- Paired axial CT (left) and PSMA PET (right), [18F]PSMA-1007 tracer
- acquired on Siemens Biograph mCT Flow 20
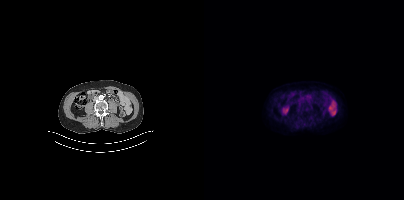
Findings: Coordinates are pixels of the whole 404×200 image, on the PET (right) panel. Small PSMA-avid focus (2 to 4 PET voxels across) near (center x, center y): (307, 108).